Two-panel axial: CT | PSMA PET, 18F-PSMA tracer. Acquired on Siemens Biograph mCT Flow 20. PET matrix 200×200, 4.1 mm in-plane voxel size.
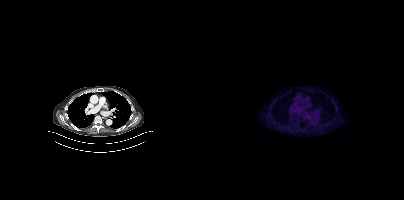
Only PSMA-avid lesion pieces thinner than 2 PET voxels on this slice (not listed).